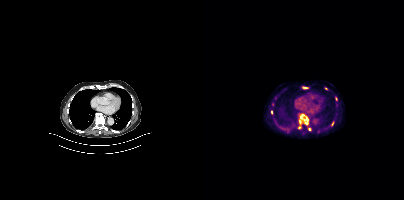
Two-panel axial: CT | PSMA PET, [18F]PSMA-1007 tracer. Coordinates are pixels of the whole 404×200 image, on the PET (right) panel. PSMA-avid tumor lesion bounding boxes (x0, y0)-(x1, y1): (299, 114)-(308, 124); (331, 121)-(334, 125); (335, 97)-(337, 101); (303, 87)-(307, 88). Small PSMA-avid foci (2 to 4 PET voxels across) near (center x, center y): (299, 127); (309, 129); (271, 112); (326, 88).